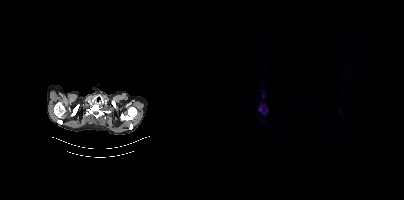
Findings: Coordinates are pixels of the whole 404×200 image, on the PET (right) panel. PSMA-avid tumor lesion bounding box (x0, y0)-(x1, y1): (258, 104)-(267, 114). Small PSMA-avid focus (2 to 4 PET voxels across) near (center x, center y): (263, 95).
Technique: Two-panel axial: CT | PSMA PET, 18F-PSMA tracer. slice 365 of 427.